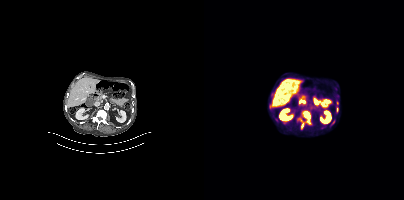
{"modality":"PSMA PET/CT","view":"axial","tracer":"18F-PSMA","image_size":[404,200],"boxes_on":"pet_panel","coord_format":"x0,y0,x1,y1","partial":true,"lesion_bboxes":[[300,123,304,129]],"small_foci_centers":[[308,117],[337,109]]}